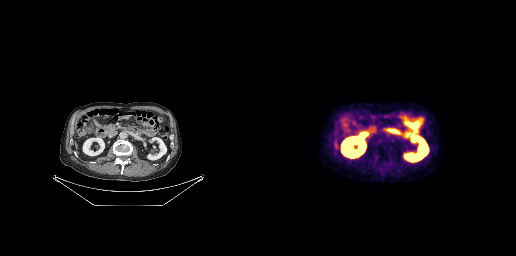
- Left: CT. Right: PSMA PET, same axial level, 18F tracer
- slice 139 of 263
- PET matrix 256×256, 2.7 mm in-plane voxel size
Findings: No tumor lesions annotated on this slice.